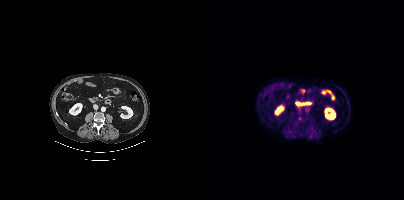
Coordinates are pixels of the whole 404×200 image, on the PET (right) panel. Small PSMA-avid focus (2 to 4 PET voxels across) near (center x, center y): (300, 118).